Technique: Left: CT. Right: PSMA PET, same axial level, [18F]PSMA-1007 tracer. slice position z = -498 mm. PET matrix 200×200, 4.1 mm in-plane voxel size.
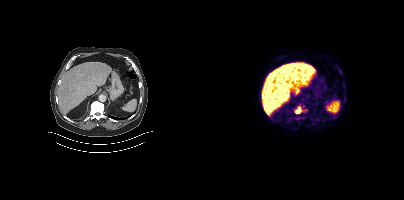
Findings: Coordinates are pixels of the whole 404×200 image, on the PET (right) panel. (showing 1 of 2 foci) PSMA-avid tumor lesion bounding box (x1, y1, x2, y2): x1=296 y1=106 x2=307 y2=113.